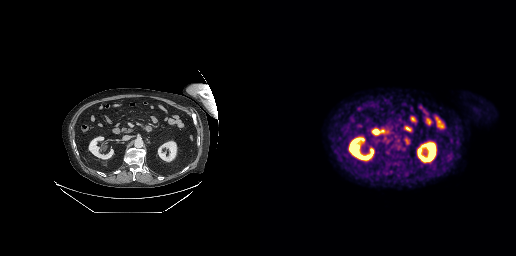
Coordinates are pixels of the whole 516×256 image, on the PET (right) panel. PSMA-avid tumor lesion bounding boxes:
| # | x0 | y0 | x1 | y1 |
|---|---|---|---|---|
| 1 | 405 | 138 | 409 | 144 |
Two-panel axial: CT | PSMA PET, 18F tracer. Acquired on GE Discovery 690.